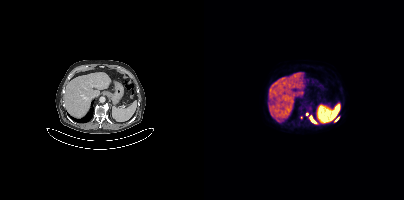
modality: PSMA PET/CT | tracer: [18F]PSMA-1007 | view: axial
Coordinates are pixels of the whole 404×200 image, on the PET (right) panel. PSMA-avid tumor lesion bounding box (x0,y0,x1,y1): [310,116,315,122]. Small PSMA-avid foci (2 to 4 PET voxels across) near (center x, center y): (336, 119); (301, 117); (306, 113).